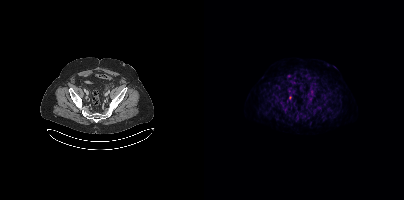
Left: CT. Right: PSMA PET, same axial level, 18F-PSMA tracer. Slice 115 of 435. PET matrix 200×200, 4.1 mm in-plane voxel size. Coordinates are pixels of the whole 404×200 image, on the PET (right) panel. PSMA-avid tumor lesion bounding box (x0, y0)-(x1, y1): (309, 97)-(312, 101). Small PSMA-avid focus (2 to 4 PET voxels across) near (center x, center y): (290, 97).